- Paired axial CT (left) and PSMA PET (right), 18F tracer
- slice position z = 126 mm
- PET matrix 200×200, 4.1 mm in-plane voxel size
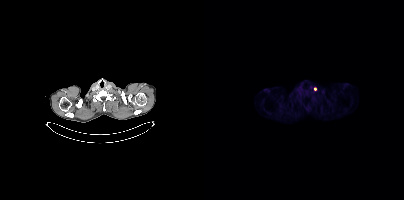
Findings: Coordinates are pixels of the whole 404×200 image, on the PET (right) panel. Small PSMA-avid focus (2 to 4 PET voxels across) near (center x, center y): (315, 88).